- Paired axial CT (left) and PSMA PET (right), 18F tracer
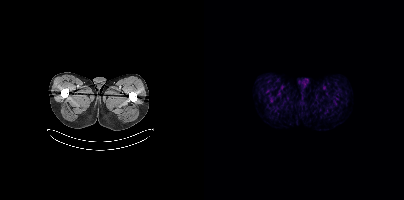
Findings: Negative for PSMA-avid disease on this slice.